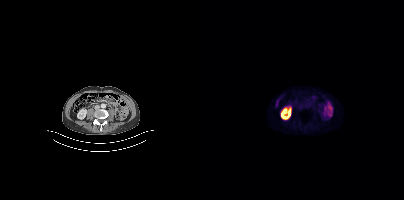
{"modality":"PSMA PET/CT","view":"axial","tracer":"18F-PSMA","image_size":[404,200],"boxes_on":"pet_panel","coord_format":"x0,y0,x1,y1","psma_avid_lesions":false}